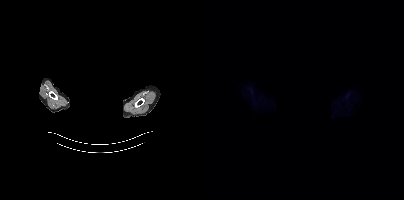
Technique: Paired axial CT (left) and PSMA PET (right), 18F-PSMA tracer. PET matrix 200×200, 4.1 mm in-plane voxel size.
Note: Privacy masking over the head, with the pixels inside a rectangle set to black.
Findings: Negative for PSMA-avid disease on this slice.